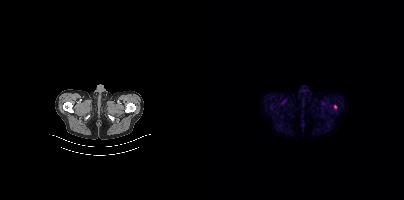
Coordinates are pixels of the whole 404×200 image, on the PET (right) panel. Small PSMA-avid focus (2 to 4 PET voxels across) near (center x, center y): (335, 106).